Technique: Paired axial CT (left) and PSMA PET (right), 18F tracer. slice position z = -878 mm. PET matrix 200×200, 4.1 mm in-plane voxel size.
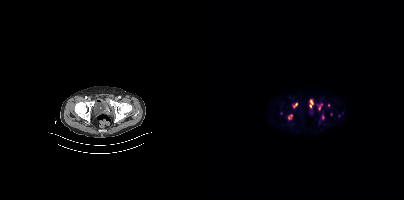
Findings: Coordinates are pixels of the whole 404×200 image, on the PET (right) panel. PSMA-avid tumor lesion bounding boxes (x0, y0)-(x1, y1): (310, 100)-(313, 107); (288, 115)-(291, 119); (319, 105)-(321, 109). Small PSMA-avid focus (2 to 4 PET voxels across) near (center x, center y): (295, 104).